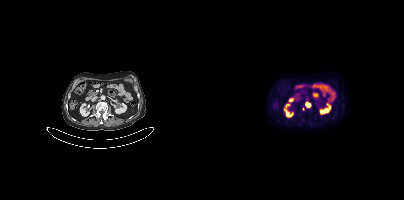
{"modality":"PSMA PET/CT","view":"axial","tracer":"18F-PSMA","image_size":[404,200],"boxes_on":"pet_panel","coord_format":"x0,y0,x1,y1","lesion_bboxes":[[306,103,310,106]],"small_foci_centers":[[303,109]]}